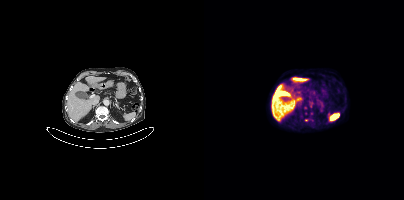
Two-panel axial: CT | PSMA PET, 18F-PSMA tracer. Slice 206 of 401. PET matrix 200×200, 4.1 mm in-plane voxel size. Only PSMA-avid lesion pieces thinner than 2 PET voxels on this slice (not listed).